Any black rectangle over the head is a privacy mask, not anatomy.
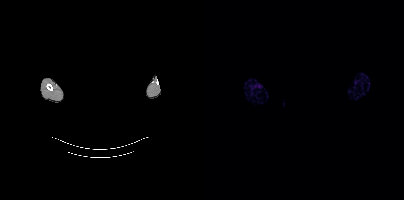
No tumor lesions annotated on this slice.